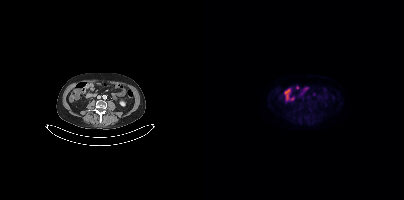
{"modality":"PSMA PET/CT","view":"axial","tracer":"18F-PSMA","image_size":[404,200],"boxes_on":"pet_panel","coord_format":"x0,y0,x1,y1","psma_avid_lesions":false}